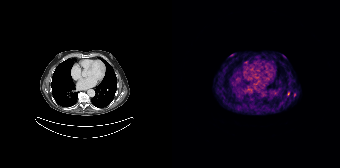
Two-panel axial: CT | PSMA PET, 68Ga tracer. Acquired on Siemens Biograph 64-4R TruePoint. Coordinates are pixels of the whole 340×168 image, on the PET (right) panel. Small PSMA-avid foci (2 to 4 PET voxels across) near (center x, center y): (288, 93); (294, 95).